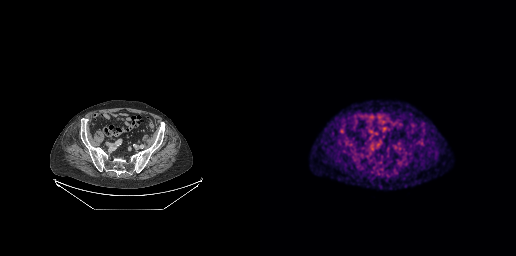
No tumor lesions annotated on this slice.